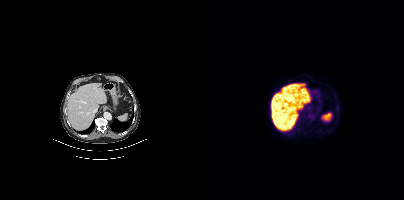
Technique: Two-panel axial: CT | PSMA PET, 18F tracer.
Findings: Negative for PSMA-avid disease on this slice.